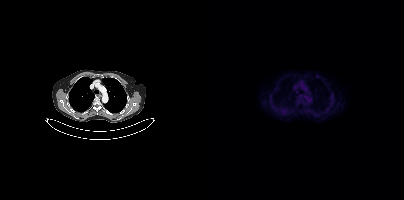
modality: PSMA PET/CT | tracer: 18F | view: axial
This slice has no annotated PSMA-avid lesion.